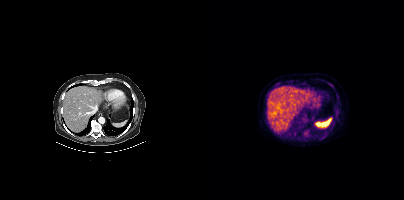
{"modality":"PSMA PET/CT","view":"axial","tracer":"18F-PSMA","image_size":[404,200],"boxes_on":"pet_panel","coord_format":"x0,y0,x1,y1","lesion_bboxes":[],"small_foci_centers":[[331,85]]}